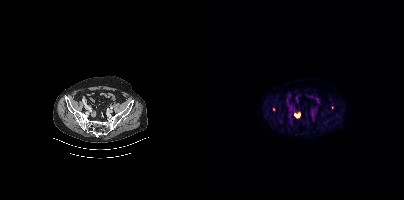
Paired axial CT (left) and PSMA PET (right), 18F-PSMA tracer. PET matrix 200×200, 4.1 mm in-plane voxel size. Coordinates are pixels of the whole 404×200 image, on the PET (right) panel. (showing 1 of 2 foci) PSMA-avid tumor lesion bounding box (x1, y1, x2, y2): x1=295 y1=114 x2=299 y2=117.